modality: PSMA PET/CT | tracer: 18F-PSMA | view: axial | PET matrix: 200×200
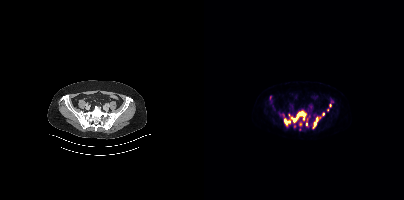
Coordinates are pixels of the whole 404×200 image, on the PET (right) panel. (showing 7 of 8 foci) PSMA-avid tumor lesion bounding boxes (x0,y0,x1,y1): [284,111,305,125], [313,117,318,128]. Small PSMA-avid foci (2 to 4 PET voxels across) near (center x, center y): (323, 113), (306, 124), (330, 105), (327, 109), (300, 124).